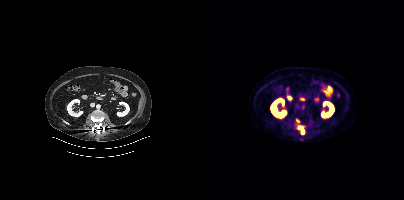
{"modality":"PSMA PET/CT","view":"axial","tracer":"[18F]PSMA-1007","image_size":[404,200],"boxes_on":"pet_panel","coord_format":"x0,y0,x1,y1","lesion_bboxes":[[298,126,303,129]],"small_foci_centers":[[302,131]]}